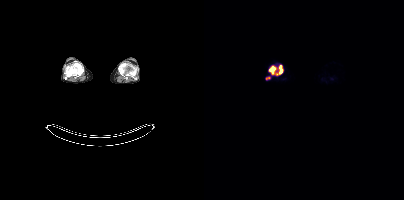
Coordinates are pixels of the whole 404×200 image, on the PET (right) panel. PSMA-avid tumor lesion bounding boxes (x0,y0,x1,y1): [269,66,276,74], [276,65,283,75], [266,77,270,79].